Technique: Two-panel axial: CT | PSMA PET, 18F tracer.
Note: An anonymization step blacked out a rectangle over the head in this scan.
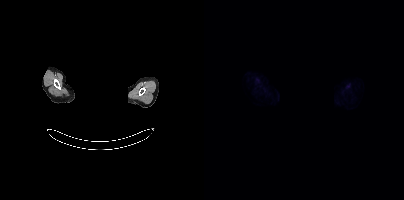
Findings: Negative for PSMA-avid disease on this slice.